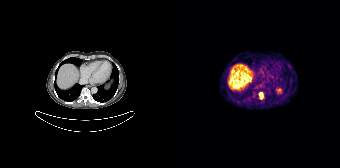
Coordinates are pixels of the whole 340×168 image, on the PET (right) panel. PSMA-avid tumor lesion bounding box (x0,y0,x1,y1): [260,93,262,98].
modality: PSMA PET/CT | tracer: 68Ga-PSMA | view: axial | PET matrix: 168×168